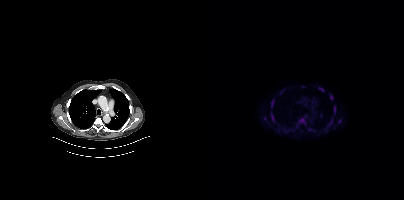
Coordinates are pixels of the whole 404×200 image, on the PET (right) panel. (showing 9 of 11 foci) PSMA-avid tumor lesion bounding boxes (x1, y1, x2, y2): x1=299 y1=118 x2=305 y2=123 / x1=271 y1=113 x2=274 y2=121 / x1=271 y1=100 x2=273 y2=106 / x1=334 y1=106 x2=335 y2=113 / x1=328 y1=120 x2=333 y2=126 / x1=319 y1=87 x2=323 y2=91 / x1=330 y1=95 x2=332 y2=99 / x1=338 y1=119 x2=341 y2=123. Small PSMA-avid focus (2 to 4 PET voxels across) near (center x, center y): (264, 118).